Technique: Two-panel axial: CT | PSMA PET, [18F]PSMA-1007 tracer. PET matrix 200×200, 4.1 mm in-plane voxel size.
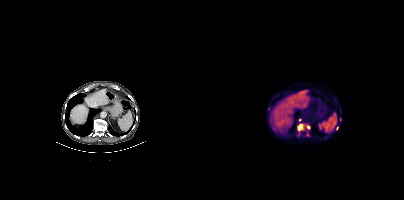
Findings: Coordinates are pixels of the whole 404×200 image, on the PET (right) panel. PSMA-avid tumor lesion bounding box (x1, y1, x2, y2): x1=298 y1=124 x2=306 y2=130. Small PSMA-avid foci (2 to 4 PET voxels across) near (center x, center y): (268, 108); (298, 133); (299, 119); (308, 127); (337, 128); (307, 134); (340, 119).